Paired axial CT (left) and PSMA PET (right), 18F-PSMA tracer. Acquired on Siemens Biograph mCT Flow 20.
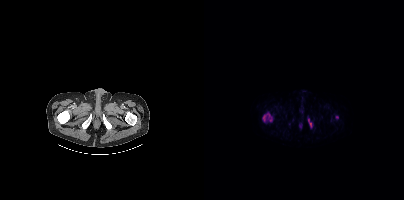
Coordinates are pixels of the whole 404×200 image, on the PET (right) panel. PSMA-avid tumor lesion bounding boxes:
| # | x0 | y0 | x1 | y1 |
|---|---|---|---|---|
| 1 | 262 | 114 | 269 | 121 |
| 2 | 308 | 119 | 311 | 127 |
Small PSMA-avid focus (2 to 4 PET voxels across) near (center x, center y): (337, 117).